Two-panel axial: CT | PSMA PET, 68Ga-PSMA tracer. Slice 10 of 373.
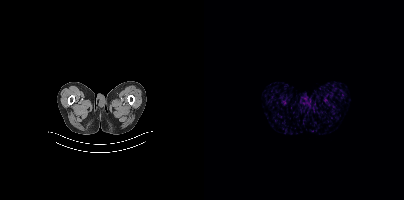
No PSMA-avid tumor lesions on this slice.